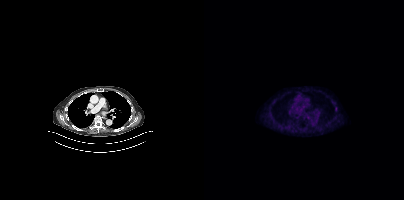
modality: PSMA PET/CT | tracer: 18F | view: axial
Only PSMA-avid lesion pieces thinner than 2 PET voxels on this slice (not listed).